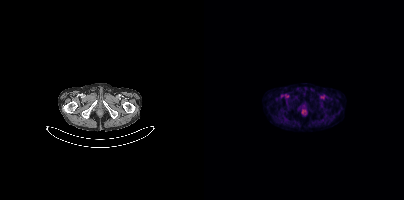
Left: CT. Right: PSMA PET, same axial level, [18F]PSMA-1007 tracer. No PSMA-avid tumor lesions on this slice.